Technique: Paired axial CT (left) and PSMA PET (right), 18F-PSMA tracer. acquired on Siemens Biograph mCT Flow 20. slice position z = -296 mm.
Note: Any black rectangle over the head is a privacy mask, not anatomy.
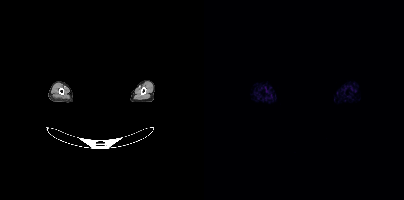
Findings: Negative for PSMA-avid disease on this slice.